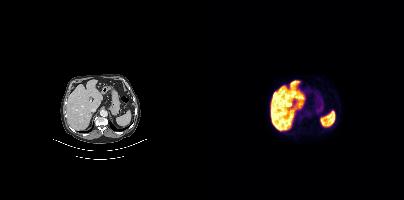
modality: PSMA PET/CT | tracer: [18F]PSMA-1007 | view: axial
This slice has no annotated PSMA-avid lesion.